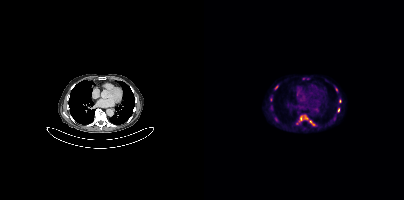
{"modality":"PSMA PET/CT","view":"axial","tracer":"[18F]PSMA-1007","image_size":[404,200],"boxes_on":"pet_panel","coord_format":"x0,y0,x1,y1","partial":true,"lesion_bboxes":[[304,115,315,125],[300,116,302,120]],"small_foci_centers":[[338,110]]}